Two-panel axial: CT | PSMA PET, 68Ga tracer. Slice position z = -1157 mm. PET matrix 168×168, 4.1 mm in-plane voxel size.
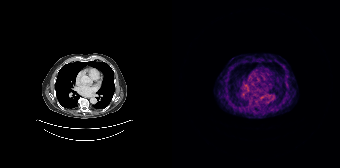
Coordinates are pixels of the whole 340×168 image, on the PET (right) panel. (showing 1 of 2 foci) Small PSMA-avid focus (2 to 4 PET voxels across) near (center x, center y): (261, 97).